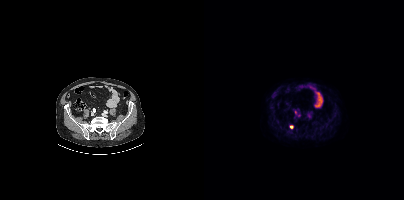
Coordinates are pixels of the whole 404×200 image, on the PET (right) panel. (showing 2 of 3 foci) PSMA-avid tumor lesion bounding box (x0, y0)-(x1, y1): (289, 125)-(293, 128). Small PSMA-avid focus (2 to 4 PET voxels across) near (center x, center y): (295, 112).